modality: PSMA PET/CT | tracer: 68Ga | view: axial
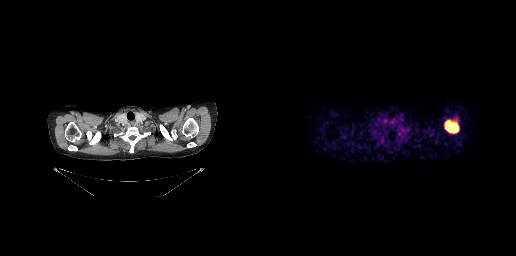
Coordinates are pixels of the whole 516×256 image, on the PET (right) panel. PSMA-avid tumor lesion bounding box (x0,y0,x1,y1): [444,120,459,133].